Paired axial CT (left) and PSMA PET (right), 68Ga tracer. Slice position z = -746 mm.
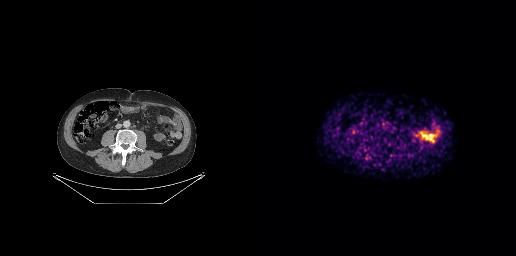
Coordinates are pixels of the whole 516×256 image, on the PET (right) panel. Small PSMA-avid focus (2 to 4 PET voxels across) near (center x, center y): (394, 127).